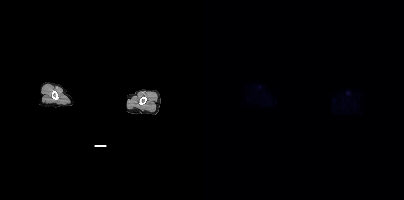
{"modality":"PSMA PET/CT","view":"axial","tracer":"18F-PSMA","image_size":[404,200],"boxes_on":"pet_panel","coord_format":"x0,y0,x1,y1","psma_avid_lesions":false,"de-identification":"rectangular block over head set to black"}